Paired axial CT (left) and PSMA PET (right), [18F]PSMA-1007 tracer. PET matrix 200×200, 4.1 mm in-plane voxel size. Face de-identified by blanking a block of the head.
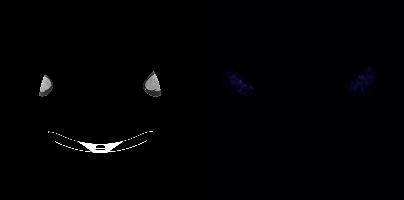
No tumor lesions annotated on this slice.